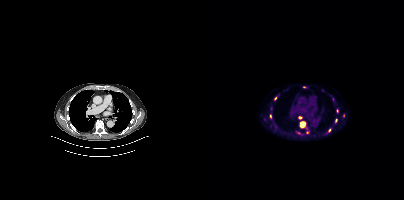
{"modality":"PSMA PET/CT","view":"axial","tracer":"18F-PSMA","image_size":[404,200],"boxes_on":"pet_panel","coord_format":"x0,y0,x1,y1","partial":true,"lesion_bboxes":[[300,122,305,127],[270,114,271,118]],"small_foci_centers":[[336,120],[300,117],[329,130],[337,110],[275,98]]}